- Two-panel axial: CT | PSMA PET, 18F tracer
- acquired on Siemens Biograph 64-4R TruePoint
- slice 116 of 135
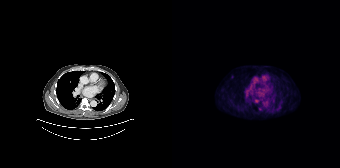
Findings: Coordinates are pixels of the whole 340×168 image, on the PET (right) panel. Small PSMA-avid focus (2 to 4 PET voxels across) near (center x, center y): (256, 100).